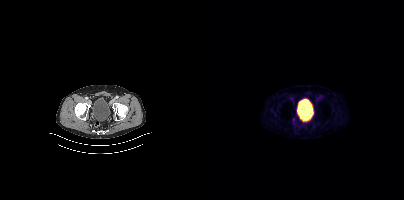
Two-panel axial: CT | PSMA PET, 68Ga tracer. Acquired on Siemens Biograph mCT Flow 20. Slice 81 of 397. PET matrix 200×200, 4.1 mm in-plane voxel size. Coordinates are pixels of the whole 404×200 image, on the PET (right) panel. Small PSMA-avid focus (2 to 4 PET voxels across) near (center x, center y): (293, 120).